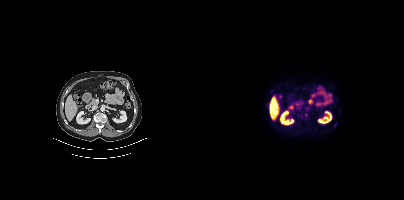
{"modality":"PSMA PET/CT","view":"axial","tracer":"18F","image_size":[404,200],"boxes_on":"pet_panel","coord_format":"x0,y0,x1,y1","psma_avid_lesions":false}